Paired axial CT (left) and PSMA PET (right), 68Ga tracer. Slice 326 of 411. PET matrix 200×200, 4.1 mm in-plane voxel size.
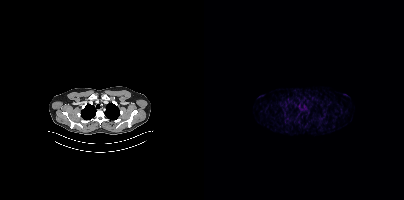
Negative for PSMA-avid disease on this slice.